- Left: CT. Right: PSMA PET, same axial level, 18F-PSMA tracer
- slice position z = -624 mm
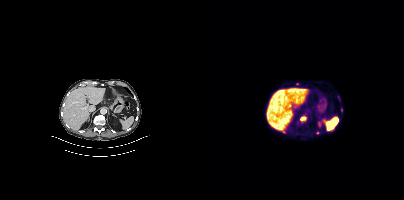
Findings: Coordinates are pixels of the whole 404×200 image, on the PET (right) panel. PSMA-avid tumor lesion bounding box (x0, y0)-(x1, y1): (300, 117)-(305, 120). Small PSMA-avid foci (2 to 4 PET voxels across) near (center x, center y): (341, 109) / (283, 131) / (297, 83).